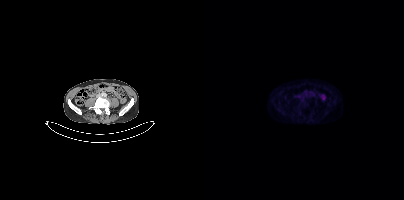
Left: CT. Right: PSMA PET, same axial level, [18F]PSMA-1007 tracer. Acquired on Siemens Biograph mCT Flow 20. Slice position z = -344 mm. No tumor lesions annotated on this slice.